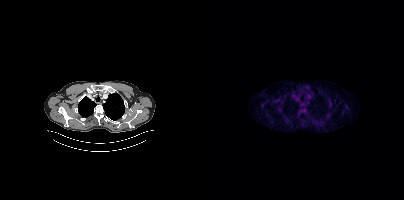
{"modality":"PSMA PET/CT","view":"axial","tracer":"[18F]PSMA-1007","image_size":[404,200],"boxes_on":"pet_panel","coord_format":"x0,y0,x1,y1","psma_avid_lesions":false}